Technique: Two-panel axial: CT | PSMA PET, 68Ga tracer. PET matrix 168×168, 4.1 mm in-plane voxel size.
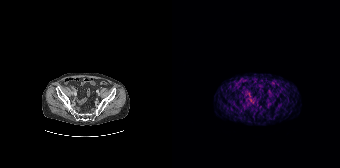
Findings: Negative for PSMA-avid disease on this slice.